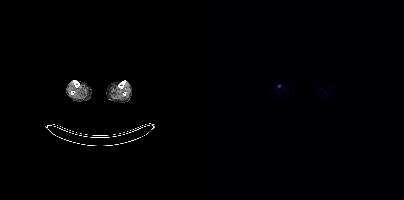
Technique: Paired axial CT (left) and PSMA PET (right), [18F]PSMA-1007 tracer. acquired on Siemens Biograph mCT Flow 20.
Findings: Coordinates are pixels of the whole 404×200 image, on the PET (right) panel. Small PSMA-avid focus (2 to 4 PET voxels across) near (center x, center y): (279, 86).